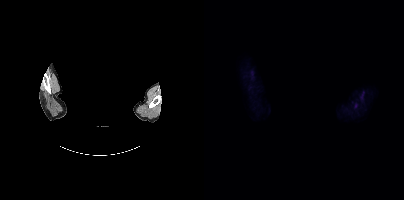
No PSMA-avid tumor lesions on this slice. Paired axial CT (left) and PSMA PET (right), [18F]PSMA-1007 tracer. Acquired on Siemens Biograph mCT Flow 20. PET matrix 200×200, 4.1 mm in-plane voxel size. An anonymization step blacked out a rectangle over the head in this scan.